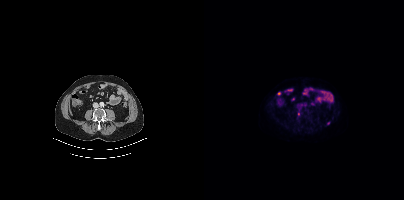
Coordinates are pixels of the whole 404×200 image, on the PET (right) panel. (showing 1 of 2 foci) Small PSMA-avid focus (2 to 4 PET voxels across) near (center x, center y): (298, 113).